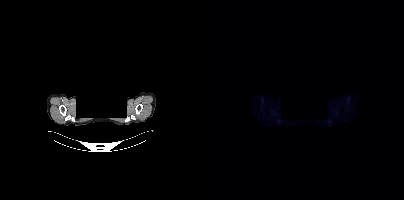
Head region blanked for anonymization (face removed). Paired axial CT (left) and PSMA PET (right), [18F]PSMA-1007 tracer. This slice has no annotated PSMA-avid lesion.